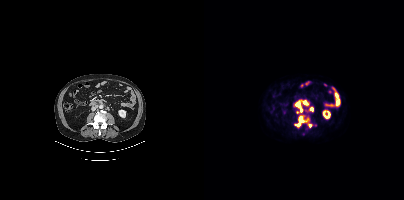
modality: PSMA PET/CT | tracer: 18F-PSMA | view: axial
Coordinates are pixels of the whole 404×200 image, on the PET (right) panel. PSMA-avid tumor lesion bounding boxes (x0, y0)-(x1, y1): (296, 100)-(309, 112); (295, 115)-(308, 127); (309, 106)-(312, 111); (308, 124)-(312, 127).